Left: CT. Right: PSMA PET, same axial level, [68Ga]Ga-PSMA-11 tracer. Acquired on Siemens Biograph 64-4R TruePoint. Slice position z = -1504 mm.
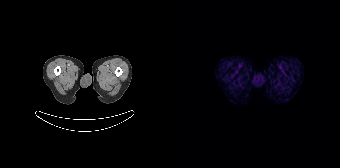
No PSMA-avid tumor lesions on this slice.